modality: PSMA PET/CT | tracer: 18F-PSMA | view: axial | PET matrix: 200×200
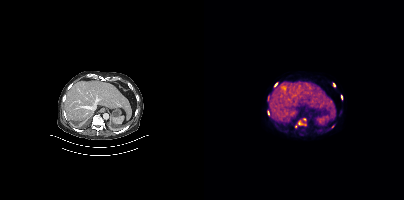
Coordinates are pixels of the whole 404×200 image, on the PET (right) panel. PSMA-avid tumor lesion bounding boxes (x1, y1, x2, y2): x1=295 y1=118 x2=306 y2=128 / x1=341 y1=95 x2=342 y2=99 / x1=268 y1=111 x2=269 y2=115. Small PSMA-avid foci (2 to 4 PET voxels across) near (center x, center y): (334, 84) / (275, 84) / (332, 126).